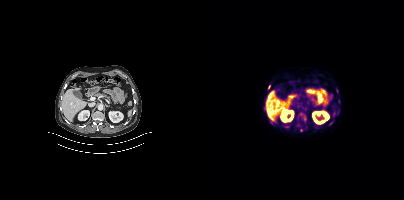
- Left: CT. Right: PSMA PET, same axial level, 18F-PSMA tracer
- acquired on Siemens Biograph mCT Flow 20
Findings: Coordinates are pixels of the whole 404×200 image, on the PET (right) panel. (showing 1 of 2 foci) Small PSMA-avid focus (2 to 4 PET voxels across) near (center x, center y): (269, 86).